Technique: Paired axial CT (left) and PSMA PET (right), [18F]PSMA-1007 tracer. acquired on Siemens Biograph mCT Flow 20. slice 103 of 389. PET matrix 200×200, 4.1 mm in-plane voxel size.
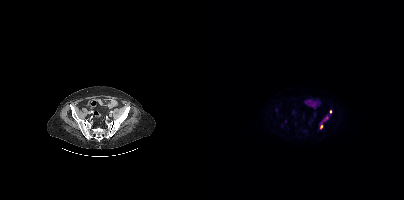
Findings: Coordinates are pixels of the whole 404×200 image, on the PET (right) panel. PSMA-avid tumor lesion bounding box (x1, y1, x2, y2): x1=320 y1=116 x2=328 y2=128. Small PSMA-avid focus (2 to 4 PET voxels across) near (center x, center y): (330, 111).